modality: PSMA PET/CT | tracer: [68Ga]Ga-PSMA-11 | view: axial
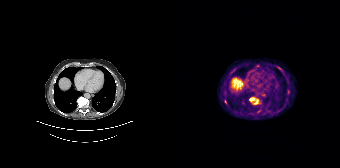
Coordinates are pixels of the whole 340×168 image, on the PET (right) panel. (showing 5 of 6 foci) PSMA-avid tumor lesion bounding box (x0,y0,x1,y1): [276,66,282,71]. Small PSMA-avid foci (2 to 4 PET voxels across) near (center x, center y): (251, 99), (257, 66), (225, 101), (256, 102).